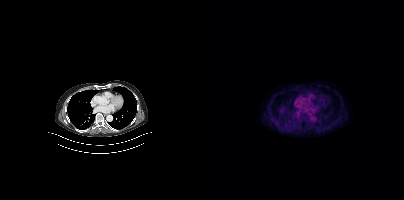
{"image_size":[404,200],"boxes_on":"pet_panel","coord_format":"x0,y0,x1,y1","psma_avid_lesions":false,"modality":"PSMA PET/CT","view":"axial","tracer":"18F"}